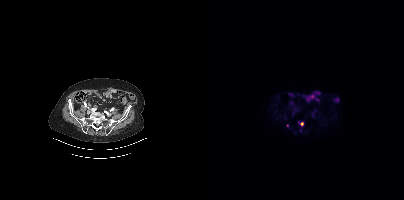
Coordinates are pixels of the whole 404×200 image, on the PET (right) panel. PSMA-avid tumor lesion bounding box (x0,y0,x1,y1): [298,122,303,126]. Small PSMA-avid focus (2 to 4 PET voxels across) near (center x, center y): (287, 125).